The head region is masked for de-identification.
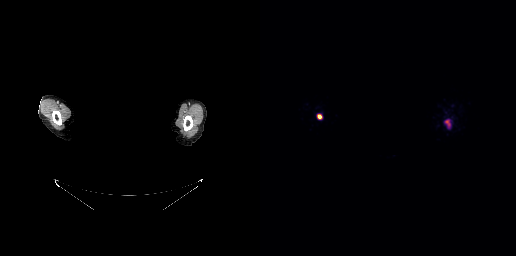
Coordinates are pixels of the whole 516×256 image, on the PET (right) panel. PSMA-avid tumor lesion bounding box (x0,y0,x1,y1): [317,114,321,118].